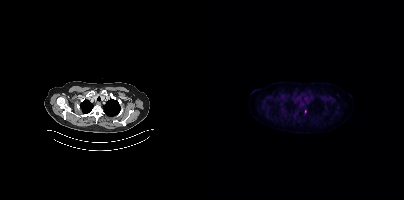
Technique: Left: CT. Right: PSMA PET, same axial level, 18F-PSMA tracer. acquired on Siemens Biograph mCT Flow 20. PET matrix 200×200, 4.1 mm in-plane voxel size.
Findings: Only PSMA-avid lesion pieces thinner than 2 PET voxels on this slice (not listed).